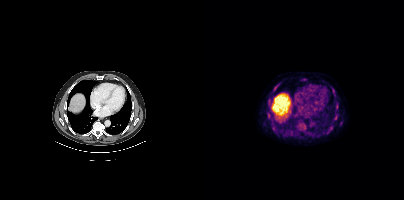
Paired axial CT (left) and PSMA PET (right), 18F tracer. PET matrix 200×200, 4.1 mm in-plane voxel size. Coordinates are pixels of the whole 404×200 image, on the PET (right) panel. Small PSMA-avid foci (2 to 4 PET voxels across) near (center x, center y): (333, 89), (277, 85), (336, 118), (337, 105), (303, 79).